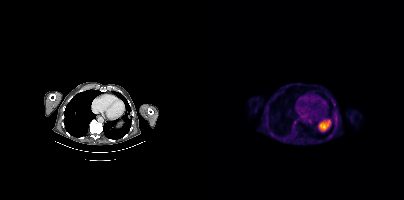
- Left: CT. Right: PSMA PET, same axial level, 18F-PSMA tracer
- acquired on Siemens Biograph mCT Flow 20
Findings: Coordinates are pixels of the whole 404×200 image, on the PET (right) panel. Small PSMA-avid focus (2 to 4 PET voxels across) near (center x, center y): (334, 103).